Paired axial CT (left) and PSMA PET (right), 18F tracer. Acquired on Siemens Biograph mCT Flow 20. Privacy masking over the head, with the pixels inside a rectangle set to black.
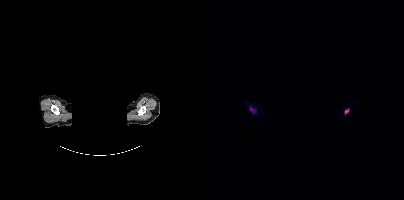
Coordinates are pixels of the whole 404×200 image, on the PET (right) panel. PSMA-avid tumor lesion bounding boxes (x1, y1, x2, y2): x1=250 y1=107 x2=256 y2=113 / x1=345 y1=108 x2=349 y2=114.